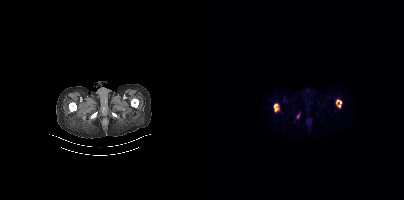
- Paired axial CT (left) and PSMA PET (right), 68Ga-PSMA tracer
- slice 36 of 397
- PET matrix 200×200, 4.1 mm in-plane voxel size
Findings: No PSMA-avid tumor lesions on this slice.